- Left: CT. Right: PSMA PET, same axial level, 18F-PSMA tracer
- PET matrix 200×200, 4.1 mm in-plane voxel size
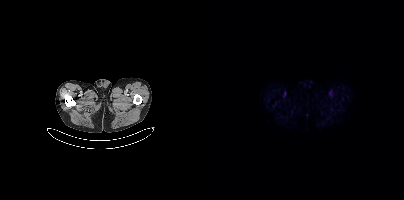
Findings: Negative for PSMA-avid disease on this slice.